The head region is masked for de-identification. Left: CT. Right: PSMA PET, same axial level, 18F tracer. Acquired on Siemens Biograph mCT Flow 20. Slice position z = -207 mm. PET matrix 200×200, 4.1 mm in-plane voxel size.
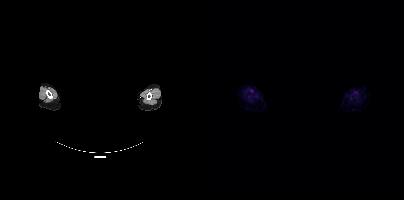
No PSMA-avid tumor lesions on this slice.